Left: CT. Right: PSMA PET, same axial level, 18F tracer. Acquired on Siemens Biograph mCT Flow 20. PET matrix 200×200, 4.1 mm in-plane voxel size.
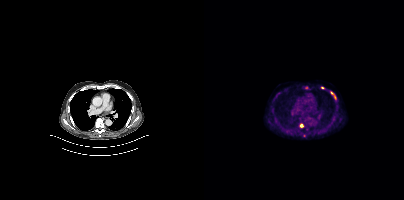
Coordinates are pixels of the whole 404×200 image, on the PET (right) panel. PSMA-avid tumor lesion bounding box (x1, y1, x2, y2): x1=331 y1=92 x2=335 y2=98. Small PSMA-avid foci (2 to 4 PET voxels across) near (center x, center y): (301, 125) / (322, 87) / (306, 87).